Two-panel axial: CT | PSMA PET, 68Ga tracer. Acquired on Siemens Biograph 64-4R TruePoint. PET matrix 168×168, 4.1 mm in-plane voxel size.
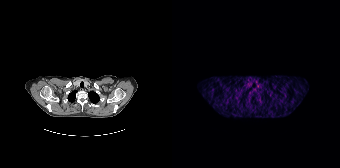
No tumor lesions annotated on this slice.